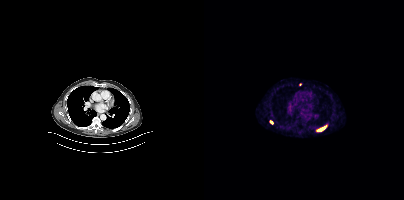
{"image_size":[404,200],"boxes_on":"pet_panel","coord_format":"x0,y0,x1,y1","partial":true,"lesion_bboxes":[[318,127,324,130]],"small_foci_centers":[[271,122]],"modality":"PSMA PET/CT","view":"axial","tracer":"68Ga-PSMA"}